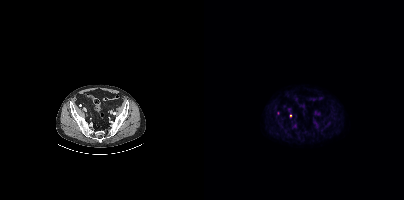
Technique: Paired axial CT (left) and PSMA PET (right), 18F tracer. acquired on Siemens Biograph mCT Flow 20. PET matrix 200×200, 4.1 mm in-plane voxel size.
Findings: Coordinates are pixels of the whole 404×200 image, on the PET (right) panel. (showing 1 of 2 foci) Small PSMA-avid focus (2 to 4 PET voxels across) near (center x, center y): (290, 115).